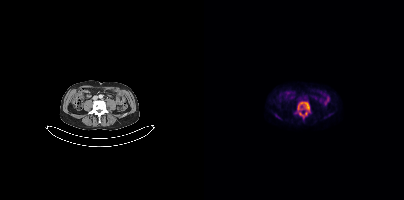
{"modality":"PSMA PET/CT","view":"axial","tracer":"18F","image_size":[404,200],"boxes_on":"pet_panel","coord_format":"x0,y0,x1,y1","partial":true,"lesion_bboxes":[[297,101,309,117]]}